Paired axial CT (left) and PSMA PET (right), [18F]PSMA-1007 tracer. Acquired on Siemens Biograph mCT Flow 20. PET matrix 200×200, 4.1 mm in-plane voxel size.
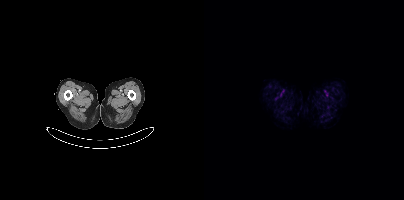
This slice has no annotated PSMA-avid lesion.